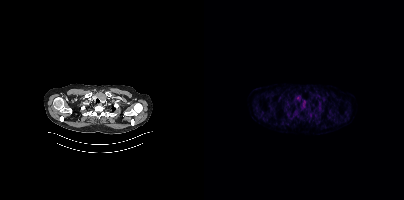
No PSMA-avid tumor lesions on this slice.